Two-panel axial: CT | PSMA PET, 68Ga-PSMA tracer. Slice 346 of 429.
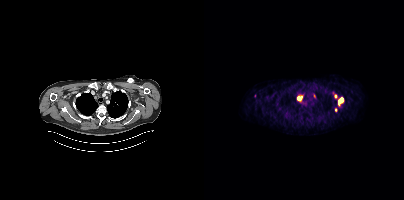
Coordinates are pixels of the whole 404×200 image, on the PET (right) panel. PSMA-avid tumor lesion bounding boxes (partial; 2 more foci not listed):
| # | x0 | y0 | x1 | y1 |
|---|---|---|---|---|
| 1 | 338 | 98 | 343 | 105 |
| 2 | 297 | 95 | 302 | 100 |
Small PSMA-avid foci (2 to 4 PET voxels across) near (center x, center y): (314, 96); (335, 96); (335, 110).